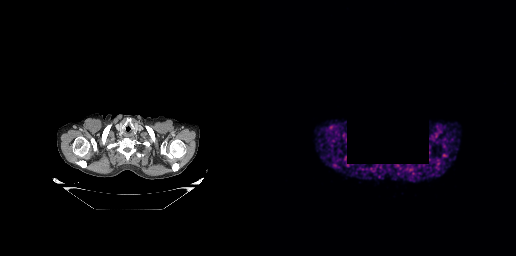
- Paired axial CT (left) and PSMA PET (right), 68Ga-PSMA tracer
- PET matrix 256×256, 2.7 mm in-plane voxel size
- any black rectangle here is a de-identification mask
Findings: Negative for PSMA-avid disease on this slice.